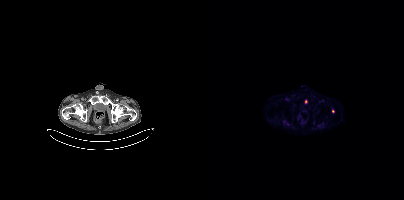
Findings: Coordinates are pixels of the whole 404×200 image, on the PET (right) panel. Small PSMA-avid foci (2 to 4 PET voxels across) near (center x, center y): (305, 101) (333, 111).
Technique: Left: CT. Right: PSMA PET, same axial level, [18F]PSMA-1007 tracer. slice position z = -986 mm.